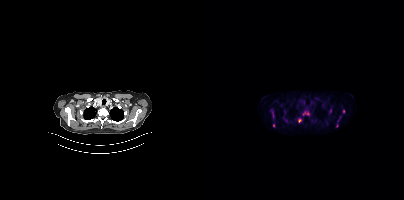
Technique: Two-panel axial: CT | PSMA PET, 18F tracer. acquired on Siemens Biograph mCT Flow 20. PET matrix 200×200, 4.1 mm in-plane voxel size.
Findings: Coordinates are pixels of the whole 404×200 image, on the PET (right) panel. (showing 7 of 8 foci) Small PSMA-avid foci (2 to 4 PET voxels across) near (center x, center y): (299, 120) (337, 125) (330, 110) (343, 111) (273, 125) (308, 113) (304, 113).